Left: CT. Right: PSMA PET, same axial level, [68Ga]Ga-PSMA-11 tracer. Slice position z = -887 mm.
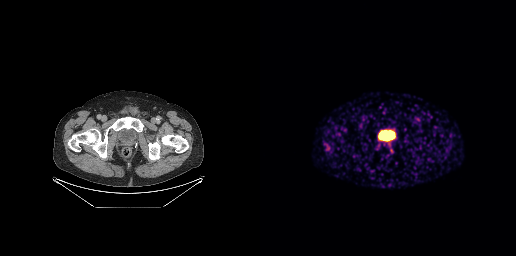
This slice has no annotated PSMA-avid lesion.